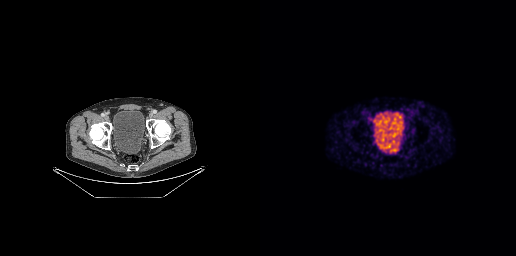
Technique: Left: CT. Right: PSMA PET, same axial level, 68Ga-PSMA tracer. acquired on GE Discovery 690. slice 67 of 263.
Findings: Coordinates are pixels of the whole 516×256 image, on the PET (right) panel. Small PSMA-avid focus (2 to 4 PET voxels across) near (center x, center y): (370, 119).